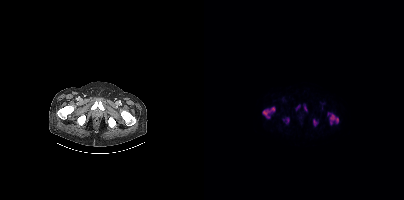
modality: PSMA PET/CT | tracer: 18F | view: axial
Coordinates are pixels of the whole 404×200 image, on the PET (right) panel. PSMA-avid tumor lesion bounding boxes (x0,y0,x1,y1): [262,107,275,118], [328,112,338,124], [313,119,317,125], [287,118,288,122]. Small PSMA-avid foci (2 to 4 PET voxels across) near (center x, center y): (299, 105), (304, 104), (306, 109).